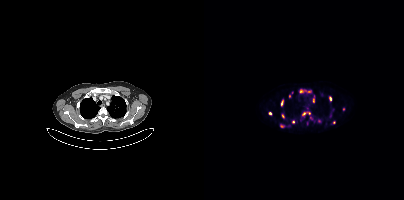
{"image_size":[404,200],"boxes_on":"pet_panel","coord_format":"x0,y0,x1,y1","partial":true,"lesion_bboxes":[[313,95,314,102],[280,125,284,127],[330,97,331,101]],"small_foci_centers":[[303,113],[301,91],[283,115],[309,91],[270,113],[319,121],[343,109],[330,115],[289,96],[281,104],[309,113],[333,122]],"modality":"PSMA PET/CT","view":"axial","tracer":"[18F]PSMA-1007"}